- Paired axial CT (left) and PSMA PET (right), 18F tracer
- acquired on Siemens Biograph mCT Flow 20
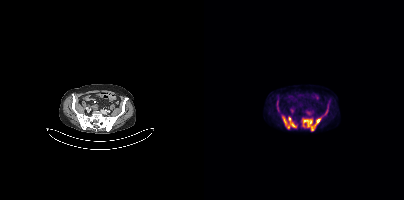
Findings: Coordinates are pixels of the whole 404×200 image, on the PET (right) panel. (showing 3 of 4 foci) PSMA-avid tumor lesion bounding boxes (x1, y1, x2, y2): x1=303 y1=118 x2=320 y2=130; x1=282 y1=116 x2=296 y2=128; x1=325 y1=109 x2=327 y2=114.